Two-panel axial: CT | PSMA PET, 68Ga tracer. PET matrix 200×200, 4.1 mm in-plane voxel size.
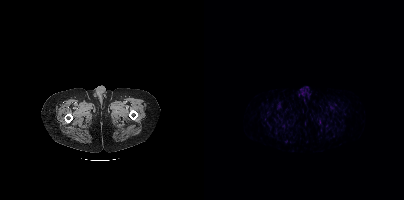
Negative for PSMA-avid disease on this slice.